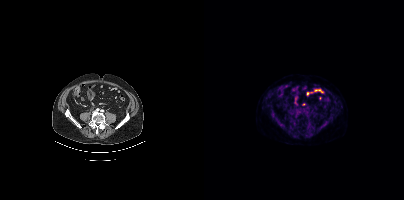
This slice has no annotated PSMA-avid lesion. Paired axial CT (left) and PSMA PET (right), 18F tracer. Slice position z = -282 mm. PET matrix 200×200, 4.1 mm in-plane voxel size.